Technique: Left: CT. Right: PSMA PET, same axial level, 68Ga tracer. acquired on GE Discovery 690. slice 70 of 299. PET matrix 256×256, 2.7 mm in-plane voxel size.
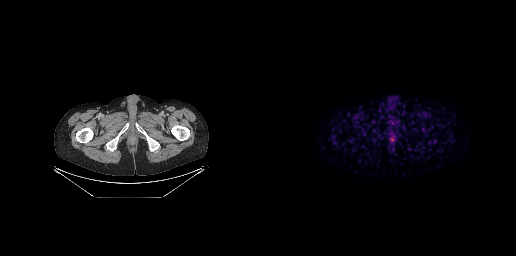
Findings: No tumor lesions annotated on this slice.